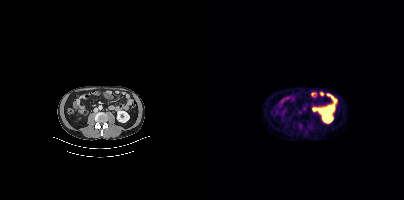
Coordinates are pixels of the whole 404×200 image, on the PET (right) panel. (showing 1 of 3 foci) Small PSMA-avid focus (2 to 4 PET voxels across) near (center x, center y): (300, 113). Left: CT. Right: PSMA PET, same axial level, [18F]PSMA-1007 tracer.